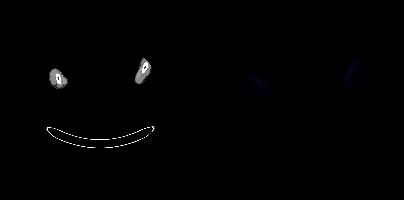
Two-panel axial: CT | PSMA PET, 18F tracer. Acquired on Siemens Biograph mCT Flow 20. PET matrix 200×200, 4.1 mm in-plane voxel size. A rectangular block over the head has been blanked out for de-identification. No tumor lesions annotated on this slice.